- Left: CT. Right: PSMA PET, same axial level, 18F tracer
- acquired on Siemens Biograph mCT Flow 20
- slice 283 of 381
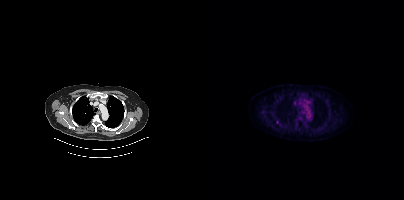
Findings: Coordinates are pixels of the whole 404×200 image, on the PET (right) panel. Small PSMA-avid focus (2 to 4 PET voxels across) near (center x, center y): (277, 122).